modality: PSMA PET/CT | tracer: [18F]PSMA-1007 | view: axial | PET matrix: 200×200
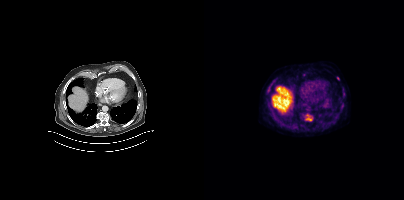
Coordinates are pixels of the whole 404×200 image, on the PET (right) panel. (showing 4 of 5 foci) PSMA-avid tumor lesion bounding box (x1, y1, x2, y2): x1=305 y1=114 x2=312 y2=121. Small PSMA-avid foci (2 to 4 PET voxels across) near (center x, center y): (271, 83); (338, 78); (303, 74).